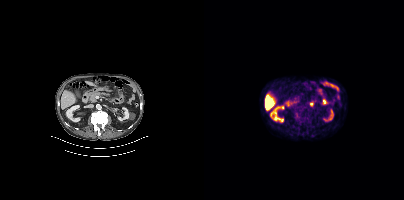
No tumor lesions annotated on this slice.